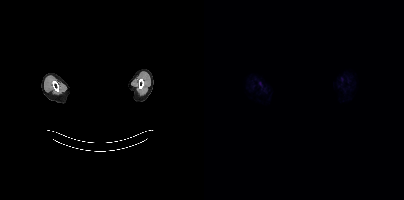
Negative for PSMA-avid disease on this slice. An anonymization step blacked out a rectangle over the head in this scan. Left: CT. Right: PSMA PET, same axial level, [18F]PSMA-1007 tracer. PET matrix 200×200, 4.1 mm in-plane voxel size.